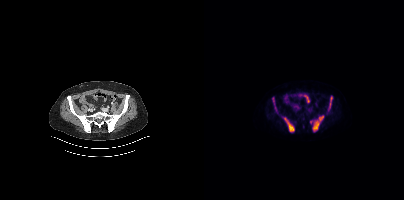
Coordinates are pixels of the whole 404×200 image, on the PET (right) panel. (showing 5 of 6 foci) PSMA-avid tumor lesion bounding boxes (x1, y1, x2, y2): x1=312 y1=116 x2=323 y2=131 | x1=284 y1=117 x2=294 y2=132 | x1=330 y1=97 x2=332 y2=107. Small PSMA-avid foci (2 to 4 PET voxels across) near (center x, center y): (273, 99) | (310, 122).